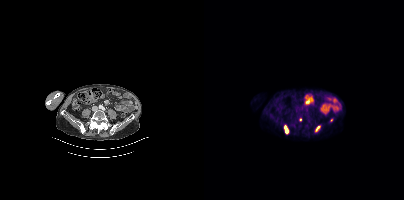
Paired axial CT (left) and PSMA PET (right), 18F-PSMA tracer. Acquired on Siemens Biograph mCT Flow 20. Coordinates are pixels of the whole 404×200 image, on the PET (right) panel. PSMA-avid tumor lesion bounding boxes (x1, y1, x2, y2): x1=284 y1=125 x2=288 y2=133; x1=315 y1=125 x2=320 y2=131. Small PSMA-avid foci (2 to 4 PET voxels across) near (center x, center y): (300, 119); (331, 120).